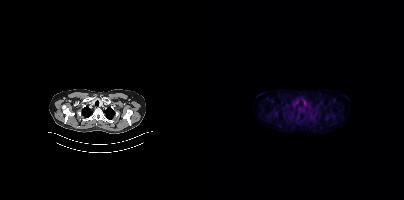
Two-panel axial: CT | PSMA PET, 18F-PSMA tracer. Acquired on Siemens Biograph mCT Flow 20. Coordinates are pixels of the whole 404×200 image, on the PET (right) panel. Small PSMA-avid focus (2 to 4 PET voxels across) near (center x, center y): (276, 113).